Technique: Paired axial CT (left) and PSMA PET (right), [18F]PSMA-1007 tracer.
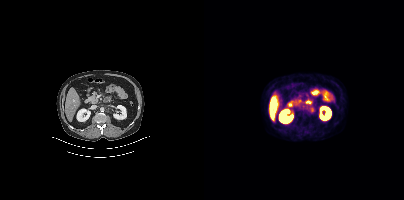
Findings: Only PSMA-avid lesion pieces thinner than 2 PET voxels on this slice (not listed).